Facial anatomy redacted by setting a rectangular region of the head to black.
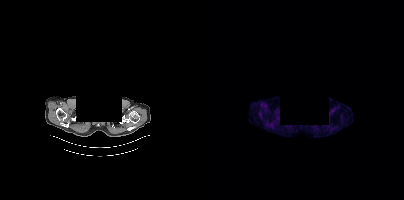
No tumor lesions annotated on this slice.